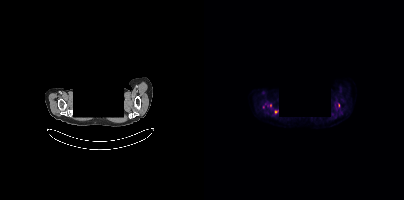
{"modality":"PSMA PET/CT","view":"axial","tracer":"18F","image_size":[404,200],"boxes_on":"pet_panel","coord_format":"x0,y0,x1,y1","redaction":"head region blacked out before release","partial":true,"lesion_bboxes":[[274,110,278,113]],"small_foci_centers":[[270,105],[338,105]]}